- Paired axial CT (left) and PSMA PET (right), 18F-PSMA tracer
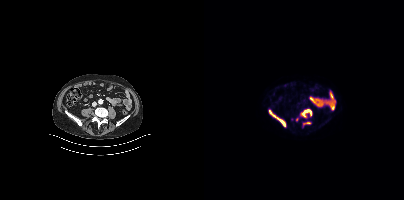
Findings: Coordinates are pixels of the whole 404×200 image, on the PET (right) panel. PSMA-avid tumor lesion bounding boxes (x0, y0)-(x1, y1): (269, 110)-(285, 126) / (301, 109)-(311, 116) / (306, 122)-(310, 124). Small PSMA-avid foci (2 to 4 PET voxels across) near (center x, center y): (303, 126) / (296, 119).